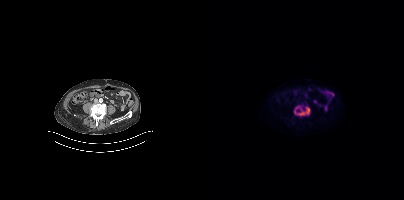
Coordinates are pixels of the whole 404×200 image, on the PET (right) panel. PSMA-avid tumor lesion bounding box (x1, y1, x2, y2): x1=294 y1=105 x2=310 y2=116.